Technique: Paired axial CT (left) and PSMA PET (right), 18F tracer. slice position z = -902 mm.
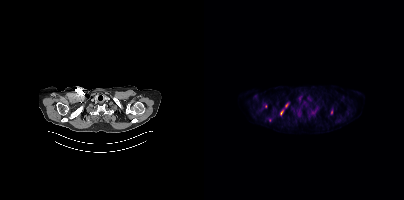
Findings: Coordinates are pixels of the whole 404×200 image, on the PET (right) panel. PSMA-avid tumor lesion bounding boxes (x0, y0)-(x1, y1): (280, 111)-(283, 115) | (331, 110)-(332, 114). Small PSMA-avid foci (2 to 4 PET voxels across) near (center x, center y): (286, 105) | (265, 106) | (269, 120).